modality: PSMA PET/CT | tracer: [68Ga]Ga-PSMA-11 | view: axial
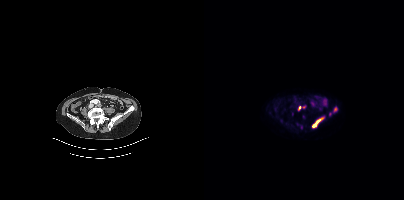
Coordinates are pixels of the whole 404×200 image, on the PET (right) panel. PSMA-avid tumor lesion bounding boxes (x1, y1, x2, y2): x1=312 y1=120 x2=319 y2=127 | x1=299 y1=105 x2=305 y2=109 | x1=333 y1=107 x2=337 y2=112. Small PSMA-avid foci (2 to 4 PET voxels across) near (center x, center y): (330, 114) | (322, 118) | (301, 127).